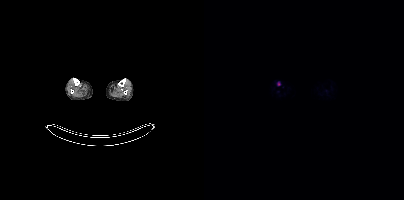
Two-panel axial: CT | PSMA PET, [18F]PSMA-1007 tracer. Slice position z = -1645 mm. PET matrix 200×200, 4.1 mm in-plane voxel size. Coordinates are pixels of the whole 404×200 image, on the PET (right) panel. Small PSMA-avid focus (2 to 4 PET voxels across) near (center x, center y): (278, 83).